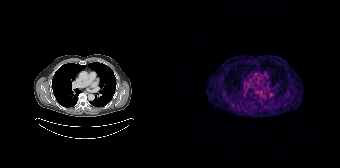
Paired axial CT (left) and PSMA PET (right), [68Ga]Ga-PSMA-11 tracer. Acquired on Siemens Biograph 64-4R TruePoint. PET matrix 168×168, 4.1 mm in-plane voxel size. This slice has no annotated PSMA-avid lesion.